- Left: CT. Right: PSMA PET, same axial level, 18F-PSMA tracer
- slice position z = -711 mm
- PET matrix 200×200, 4.1 mm in-plane voxel size
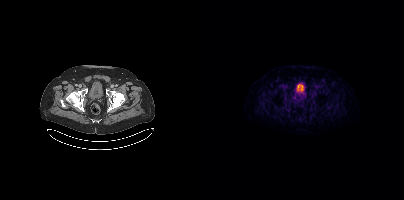
Findings: Coordinates are pixels of the whole 404×200 image, on the PET (right) panel. PSMA-avid tumor lesion bounding box (x1, y1, x2, y2): x1=287 y1=85 x2=291 y2=88.